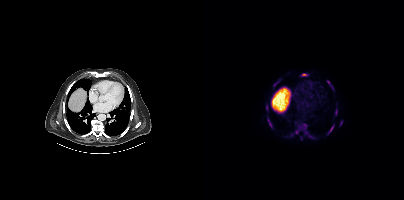
{"modality":"PSMA PET/CT","view":"axial","tracer":"18F-PSMA","image_size":[404,200],"boxes_on":"pet_panel","coord_format":"x0,y0,x1,y1","partial":true,"lesion_bboxes":[[327,125,334,134],[328,82,334,90],[273,79,280,86],[301,73,307,76],[303,124,306,128],[295,130,299,133],[335,111,337,115],[340,121,342,125],[266,104,267,108]],"small_foci_centers":[[270,124],[306,132],[310,136],[299,126]]}